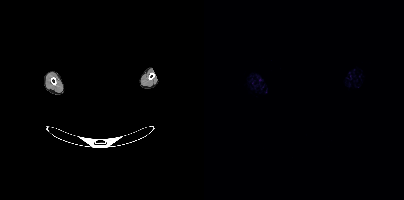
modality: PSMA PET/CT | tracer: 18F | view: axial | de-identification: privacy mask over head
Negative for PSMA-avid disease on this slice.